- Left: CT. Right: PSMA PET, same axial level, 18F-PSMA tracer
- PET matrix 200×200, 4.1 mm in-plane voxel size
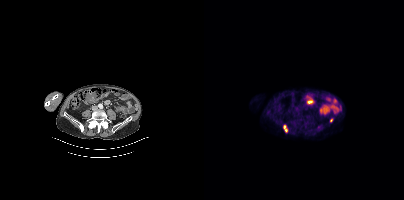
Findings: Coordinates are pixels of the whole 404×200 image, on the PET (right) panel. PSMA-avid tumor lesion bounding box (x0,y0,x1,y1): [283,125,287,132]. Small PSMA-avid focus (2 to 4 PET voxels across) near (center x, center y): (331, 120).